modality: PSMA PET/CT | tracer: 18F | view: axial
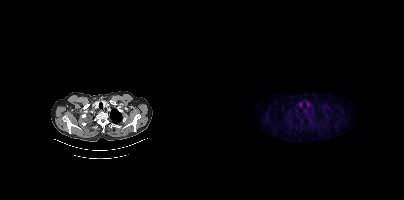
No tumor lesions annotated on this slice.